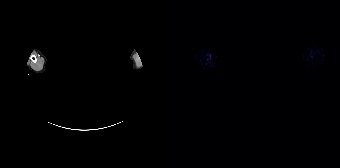
No tumor lesions annotated on this slice.
deidentification: head region blacked out before release | modality: PSMA PET/CT | tracer: 18F-PSMA | view: axial | PET matrix: 168×168